Two-panel axial: CT | PSMA PET, 18F-PSMA tracer.
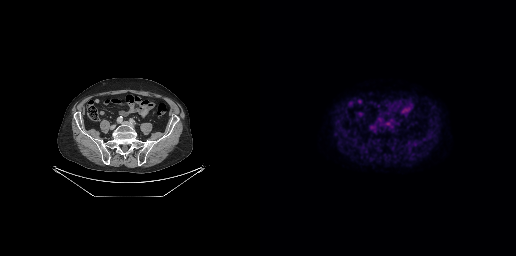
No PSMA-avid tumor lesions on this slice.